Technique: Paired axial CT (left) and PSMA PET (right), 18F-PSMA tracer. slice position z = -492 mm.
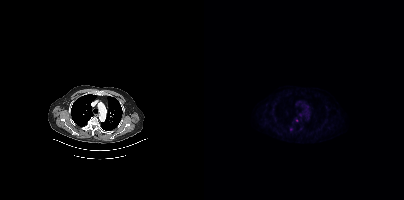
Findings: Only PSMA-avid lesion pieces thinner than 2 PET voxels on this slice (not listed).